- Paired axial CT (left) and PSMA PET (right), 18F tracer
- slice 113 of 354
- PET matrix 200×200, 4.1 mm in-plane voxel size
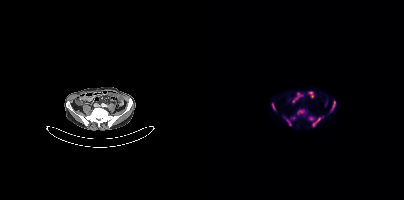
Findings: Coordinates are pixels of the whole 404×200 image, on the PET (right) panel. PSMA-avid tumor lesion bounding boxes (x0,y0,x1,y1): [330,100,335,111], [283,116,291,125], [312,118,320,126], [297,110,304,114], [272,103,276,111], [291,116,295,119], [309,117,313,120].